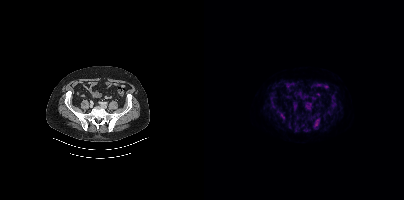
Technique: Two-panel axial: CT | PSMA PET, 18F tracer. PET matrix 200×200, 4.1 mm in-plane voxel size.
Findings: Coordinates are pixels of the whole 404×200 image, on the PET (right) panel. PSMA-avid tumor lesion bounding boxes (x0,y0,x1,y1): [313,119,319,128], [280,113,284,119], [314,113,318,117], [331,96,335,100], [325,111,330,113], [331,103,335,105]. Small PSMA-avid focus (2 to 4 PET voxels across) near (center x, center y): (271, 105).